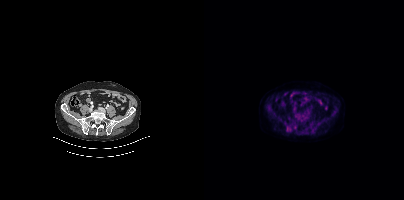
Left: CT. Right: PSMA PET, same axial level, 18F tracer. Slice position z = 21 mm.
Coordinates are pixels of the whole 404×200 image, on the PET (right) panel. PSMA-avid tumor lesion bounding boxes:
| # | x0 | y0 | x1 | y1 |
|---|---|---|---|---|
| 1 | 287 | 126 | 291 | 131 |